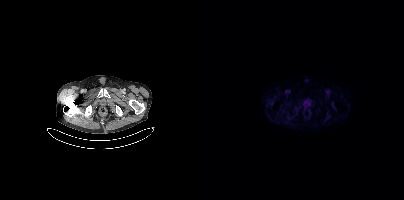
Paired axial CT (left) and PSMA PET (right), [18F]PSMA-1007 tracer. PET matrix 200×200, 4.1 mm in-plane voxel size. This slice has no annotated PSMA-avid lesion.